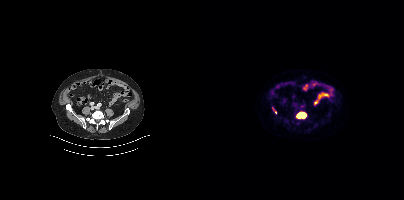
{"modality":"PSMA PET/CT","view":"axial","tracer":"[18F]PSMA-1007","image_size":[404,200],"boxes_on":"pet_panel","coord_format":"x0,y0,x1,y1","lesion_bboxes":[[296,112,306,118],[272,107,276,113]]}